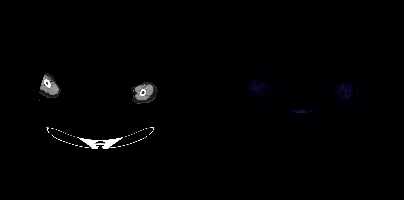
No tumor lesions annotated on this slice.
Privacy masking over the head, with the pixels inside a rectangle set to black.